Technique: Two-panel axial: CT | PSMA PET, 18F-PSMA tracer. slice position z = -1060 mm.
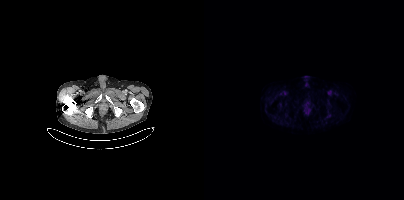
Findings: This slice has no annotated PSMA-avid lesion.